- Left: CT. Right: PSMA PET, same axial level, [18F]PSMA-1007 tracer
- acquired on Siemens Biograph mCT Flow 20
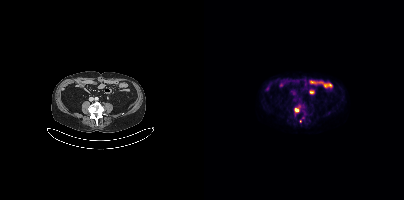
Findings: Coordinates are pixels of the whole 404×200 image, on the PET (right) panel. Small PSMA-avid foci (2 to 4 PET voxels across) near (center x, center y): (296, 109) | (294, 114) | (300, 120).